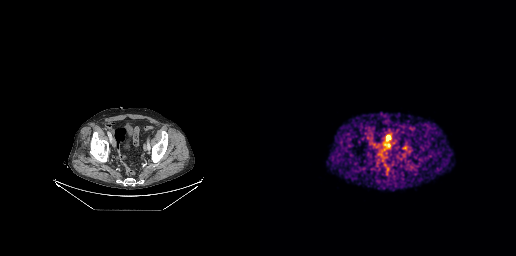
{"modality":"PSMA PET/CT","view":"axial","tracer":"[68Ga]Ga-PSMA-11","image_size":[516,256],"boxes_on":"pet_panel","coord_format":"x0,y0,x1,y1","lesion_bboxes":[],"small_foci_centers":[[385,149]]}